Paired axial CT (left) and PSMA PET (right), [18F]PSMA-1007 tracer. Acquired on Siemens Biograph mCT Flow 20. PET matrix 200×200, 4.1 mm in-plane voxel size.
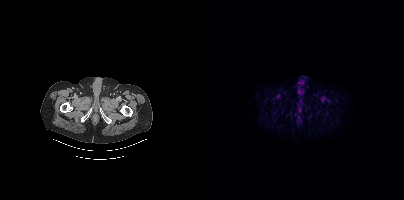
Only PSMA-avid lesion pieces thinner than 2 PET voxels on this slice (not listed).